modality: PSMA PET/CT | tracer: [18F]PSMA-1007 | view: axial
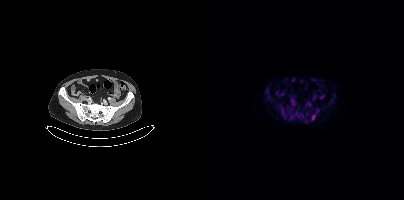
Coordinates are pixels of the whole 404×200 image, on the PET (right) panel. PSMA-avid tumor lesion bounding box (x0,y0,x1,y1): [312,115,315,120].